Two-panel axial: CT | PSMA PET, 18F tracer.
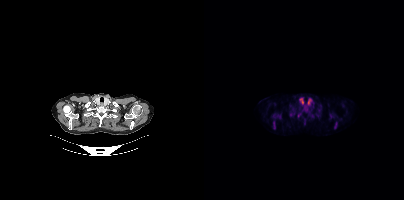
Coordinates are pixels of the whole 404×200 image, on the PET (right) panel. (showing 4 of 5 foci) PSMA-avid tumor lesion bounding boxes (x0,y0,x1,y1): [334,122,337,128], [273,121,275,128]. Small PSMA-avid foci (2 to 4 PET voxels across) near (center x, center y): (278, 116), (299, 115).